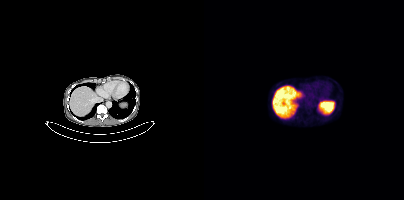
Two-panel axial: CT | PSMA PET, [18F]PSMA-1007 tracer. Slice 250 of 448. PET matrix 200×200, 4.1 mm in-plane voxel size. Negative for PSMA-avid disease on this slice.